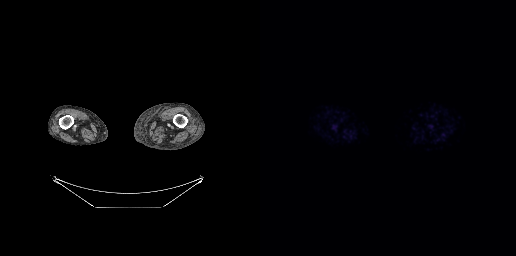
Negative for PSMA-avid disease on this slice.
modality: PSMA PET/CT | tracer: [18F]PSMA-1007 | view: axial